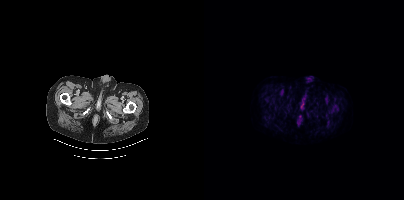
{"modality":"PSMA PET/CT","view":"axial","tracer":"18F-PSMA","image_size":[404,200],"boxes_on":"pet_panel","coord_format":"x0,y0,x1,y1","psma_avid_lesions":false}